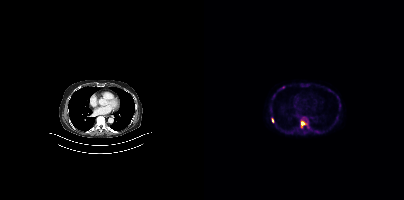
Findings: Coordinates are pixels of the whole 404×200 image, on the PET (right) panel. (showing 3 of 4 foci) PSMA-avid tumor lesion bounding boxes (x1, y1, x2, y2): x1=301 y1=117 x2=308 y2=127; x1=272 y1=118 x2=273 y2=122. Small PSMA-avid focus (2 to 4 PET voxels across) near (center x, center y): (282, 87).
- Two-panel axial: CT | PSMA PET, 18F tracer
- acquired on Siemens Biograph mCT Flow 20